- Left: CT. Right: PSMA PET, same axial level, 18F tracer
- acquired on Siemens Biograph mCT Flow 20
- slice position z = -1318 mm
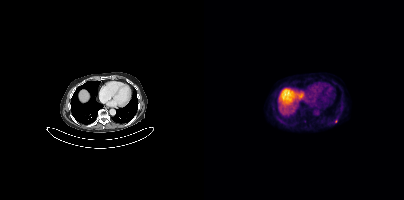
Findings: Coordinates are pixels of the whole 404×200 image, on the PET (right) panel. Small PSMA-avid focus (2 to 4 PET voxels across) near (center x, center y): (335, 121).